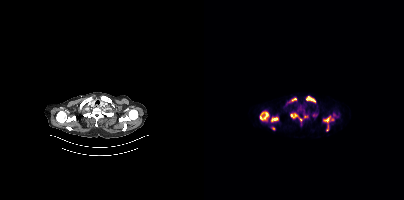
Coordinates are pixels of the whole 404×200 image, on the PET (right) panel. PSMA-avid tumor lesion bounding boxes (partial; 2 more foci not listed):
| # | x0 | y0 | x1 | y1 |
|---|---|---|---|---|
| 1 | 260 | 112 | 268 | 120 |
| 2 | 306 | 96 | 315 | 102 |
| 3 | 323 | 116 | 334 | 122 |
| 4 | 271 | 117 | 278 | 121 |
| 5 | 287 | 98 | 296 | 102 |
| 6 | 290 | 113 | 297 | 117 |
| 7 | 313 | 113 | 317 | 117 |
| 8 | 326 | 126 | 328 | 130 |
Small PSMA-avid foci (2 to 4 PET voxels across) near (center x, center y): (307, 116); (272, 128); (300, 119).
Paired axial CT (left) and PSMA PET (right), 68Ga tracer. Acquired on Siemens Biograph mCT Flow 20. Slice 333 of 397.